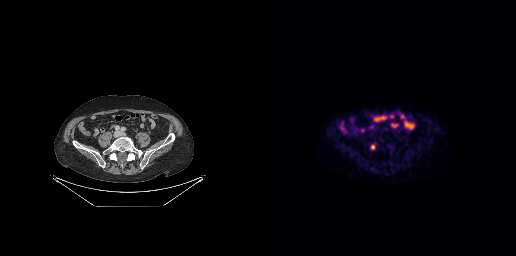
Left: CT. Right: PSMA PET, same axial level, [18F]PSMA-1007 tracer. Acquired on GE Discovery 690. Slice 92 of 263.
Coordinates are pixels of the whole 516×256 image, on the PET (right) panel. PSMA-avid tumor lesion bounding boxes:
| # | x0 | y0 | x1 | y1 |
|---|---|---|---|---|
| 1 | 371 | 145 | 374 | 149 |